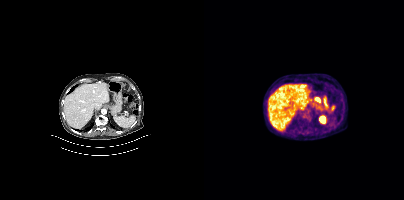
Paired axial CT (left) and PSMA PET (right), 18F tracer. Slice 224 of 397. PET matrix 200×200, 4.1 mm in-plane voxel size. Negative for PSMA-avid disease on this slice.